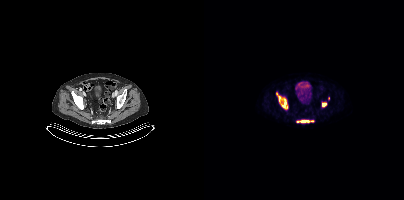
Paired axial CT (left) and PSMA PET (right), 18F-PSMA tracer.
Coordinates are pixels of the whole 404×200 image, on the PET (right) panel. PSMA-avid tumor lesion bounding boxes (partial; 1 more focus not listed):
| # | x0 | y0 | x1 | y1 |
|---|---|---|---|---|
| 1 | 276 | 93 | 287 | 108 |
| 2 | 297 | 120 | 309 | 122 |
| 3 | 322 | 103 | 326 | 106 |